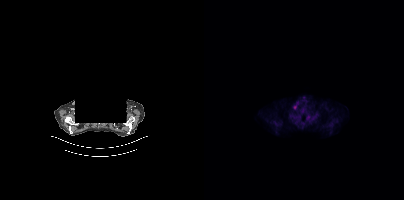
Coordinates are pixels of the whole 404×200 image, on the PET (right) panel. Small PSMA-avid focus (2 to 4 PET voxels across) near (center x, center y): (294, 107).
Face de-identified by blanking a block of the head.